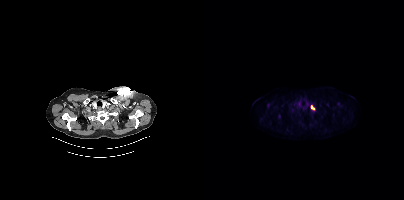
modality: PSMA PET/CT | tracer: 18F | view: axial
Coordinates are pixels of the whole 404×200 image, on the PET (right) panel. PSMA-avid tumor lesion bounding box (x1, y1, x2, y2): x1=311 y1=105 x2=314 y2=109.